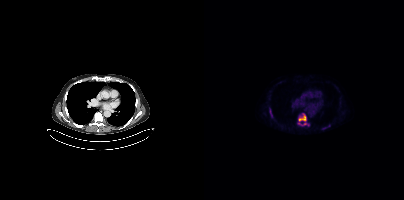
- Paired axial CT (left) and PSMA PET (right), [18F]PSMA-1007 tracer
- acquired on Siemens Biograph mCT Flow 20
- slice position z = 222 mm
- PET matrix 200×200, 4.1 mm in-plane voxel size
Findings: Coordinates are pixels of the whole 404×200 image, on the PET (right) panel. PSMA-avid tumor lesion bounding boxes (x0,y0,x1,y1): [297,113,309,125]; [269,108,272,117]; [322,124,330,129].